- Left: CT. Right: PSMA PET, same axial level, [18F]PSMA-1007 tracer
- acquired on Siemens Biograph mCT Flow 20
- slice 303 of 421
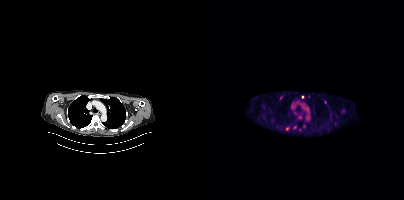
Findings: Coordinates are pixels of the whole 404×200 image, on the PET (right) panel. (showing 5 of 8 foci) PSMA-avid tumor lesion bounding box (x0, y0)-(x1, y1): (280, 95)-(283, 99). Small PSMA-avid foci (2 to 4 PET voxels across) near (center x, center y): (287, 128) / (294, 127) / (302, 97) / (300, 117).